Technique: Paired axial CT (left) and PSMA PET (right), 68Ga tracer. slice 121 of 195. PET matrix 168×168, 4.1 mm in-plane voxel size.
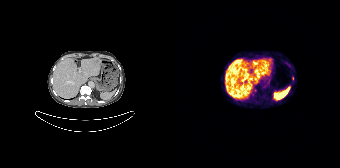
Findings: Coordinates are pixels of the whole 340×168 image, on the PET (right) panel. Small PSMA-avid focus (2 to 4 PET voxels across) near (center x, center y): (292, 78).